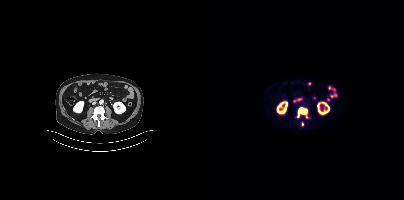
Coordinates are pixels of the whole 404×200 image, on the PET (right) panel. PSMA-avid tumor lesion bounding boxes:
| # | x0 | y0 | x1 | y1 |
|---|---|---|---|---|
| 1 | 296 | 106 | 308 | 118 |
Small PSMA-avid focus (2 to 4 PET voxels across) near (center x, center y): (302, 123).
Left: CT. Right: PSMA PET, same axial level, 18F-PSMA tracer. Acquired on Siemens Biograph mCT Flow 20. Slice 166 of 395. PET matrix 200×200, 4.1 mm in-plane voxel size.